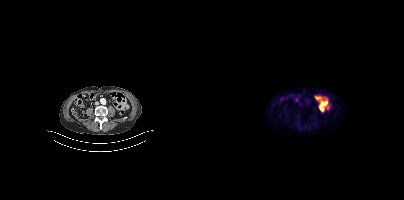
Findings: This slice has no annotated PSMA-avid lesion.
Technique: Two-panel axial: CT | PSMA PET, 18F tracer. slice 149 of 389.